- Left: CT. Right: PSMA PET, same axial level, 18F tracer
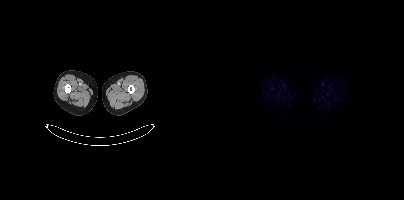
Findings: No tumor lesions annotated on this slice.